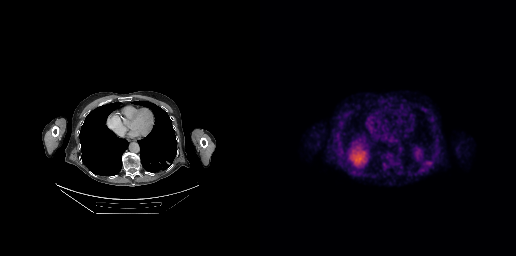
Coordinates are pixels of the whole 516×256 image, on the PET (right) panel. Small PSMA-avid focus (2 to 4 PET voxels across) near (center x, center y): (427, 164).